Paired axial CT (left) and PSMA PET (right), 18F tracer. Slice 47 of 299.
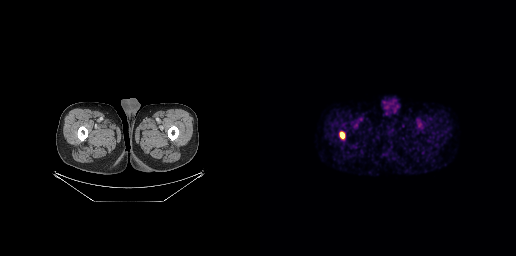
Coordinates are pixels of the whole 516×256 image, on the PET (right) panel. PSMA-avid tumor lesion bounding boxes:
| # | x0 | y0 | x1 | y1 |
|---|---|---|---|---|
| 1 | 340 | 132 | 344 | 138 |